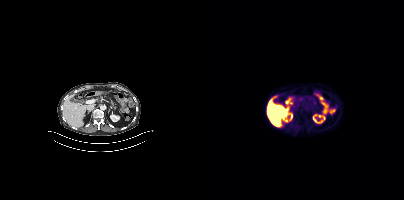
Left: CT. Right: PSMA PET, same axial level, 18F tracer. Slice position z = -688 mm. PET matrix 200×200, 4.1 mm in-plane voxel size. No PSMA-avid tumor lesions on this slice.